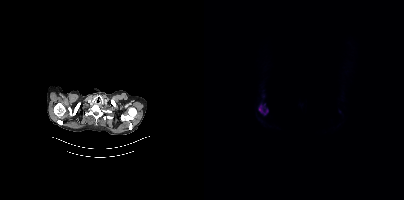
modality: PSMA PET/CT | tracer: [18F]PSMA-1007 | view: axial | PET matrix: 200×200
Coordinates are pixels of the whole 404×200 image, on the PET (right) panel. PSMA-avid tumor lesion bounding box (x0,y0,x1,y1): [258,104,268,115].